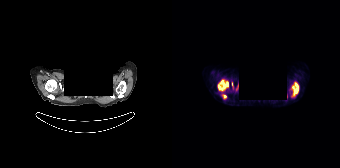
- a rectangle over the head was blacked out to remove identifiable facial features
- Paired axial CT (left) and PSMA PET (right), 68Ga tracer
- acquired on Siemens Biograph 64-4R TruePoint
- slice 143 of 165
- PET matrix 168×168, 4.1 mm in-plane voxel size
Findings: Coordinates are pixels of the whole 340×168 image, on the PET (right) panel. PSMA-avid tumor lesion bounding boxes (x0, y0)-(x1, y1): (217, 79)-(228, 91); (290, 81)-(299, 97); (222, 94)-(226, 98); (232, 82)-(233, 87); (236, 85)-(238, 90).